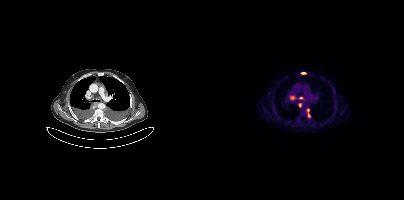
{"modality":"PSMA PET/CT","view":"axial","tracer":"18F","image_size":[404,200],"boxes_on":"pet_panel","coord_format":"x0,y0,x1,y1","lesion_bboxes":[[290,96,295,99],[301,72,306,74],[308,113,310,117]],"small_foci_centers":[[300,104],[300,97],[308,110]]}